modality: PSMA PET/CT | tracer: 68Ga | view: axial | PET matrix: 200×200
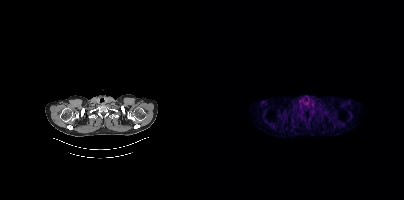
No tumor lesions annotated on this slice.